Paired axial CT (left) and PSMA PET (right), 18F tracer. Acquired on Siemens Biograph mCT Flow 20.
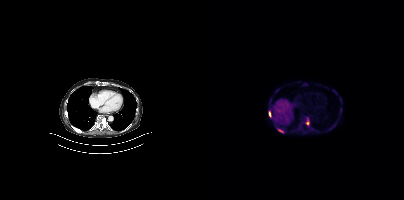
Coordinates are pixels of the whole 404×200 image, on the PET (right) panel. PSMA-avid tumor lesion bounding boxes (x0,y0,x1,y1): [306,118,309,125], [278,129,284,133], [269,112,270,116].